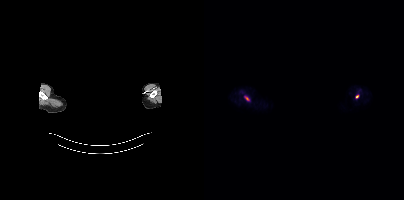
Face de-identified by blanking a block of the head. Left: CT. Right: PSMA PET, same axial level, 18F-PSMA tracer. Acquired on Siemens Biograph mCT Flow 20. Slice 396 of 429. Coordinates are pixels of the whole 404×200 image, on the PET (right) panel. Small PSMA-avid foci (2 to 4 PET voxels across) near (center x, center y): (357, 96) (247, 98).